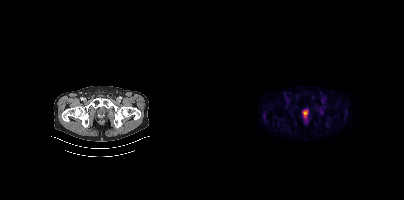
Left: CT. Right: PSMA PET, same axial level, 68Ga tracer. Coordinates are pixels of the whole 404×200 image, on the PET (right) panel. Small PSMA-avid focus (2 to 4 PET voxels across) near (center x, center y): (305, 114).